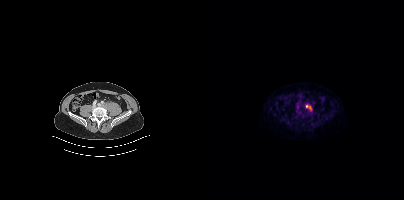
Coordinates are pixels of the whole 404×200 image, on the PET (right) panel. PSMA-avid tumor lesion bounding box (x1, y1, x2, y2): x1=306 y1=104 x2=311 y2=110. Left: CT. Right: PSMA PET, same axial level, 18F tracer. Slice 133 of 417.